modality: PSMA PET/CT | tracer: 18F-PSMA | view: axial
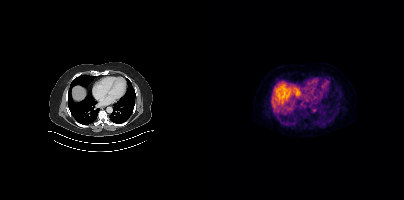
No PSMA-avid tumor lesions on this slice.